Left: CT. Right: PSMA PET, same axial level, 18F-PSMA tracer. PET matrix 200×200, 4.1 mm in-plane voxel size.
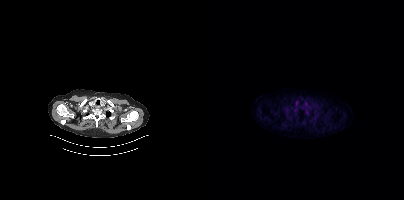
No PSMA-avid tumor lesions on this slice.